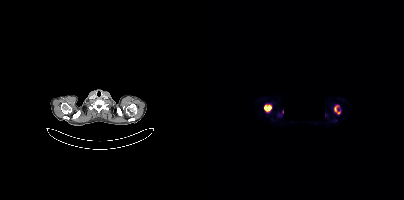
- Paired axial CT (left) and PSMA PET (right), [68Ga]Ga-PSMA-11 tracer
- slice position z = -545 mm
- a rectangular privacy mask was applied before release
Findings: Coordinates are pixels of the whole 404×200 image, on the PET (right) panel. (showing 2 of 3 foci) PSMA-avid tumor lesion bounding boxes (x1, y1, x2, y2): x1=264 y1=105 x2=271 y2=111 / x1=334 y1=106 x2=339 y2=113.